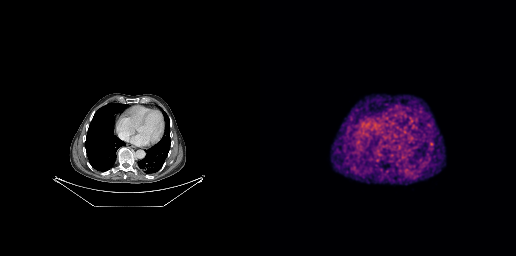
Coordinates are pixels of the whole 516×256 image, on the PET (right) panel. Small PSMA-avid focus (2 to 4 PET voxels across) near (center x, center y): (431, 143). Two-panel axial: CT | PSMA PET, 68Ga-PSMA tracer. Slice 164 of 263. PET matrix 256×256, 2.7 mm in-plane voxel size.